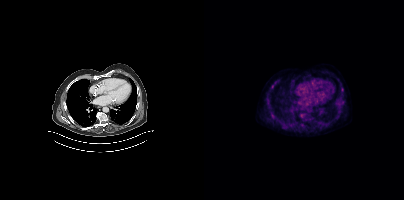
Technique: Two-panel axial: CT | PSMA PET, [18F]PSMA-1007 tracer. acquired on Siemens Biograph mCT Flow 20. slice 259 of 411. PET matrix 200×200, 4.1 mm in-plane voxel size.
Findings: Coordinates are pixels of the whole 404×200 image, on the PET (right) panel. (showing 1 of 2 foci) Small PSMA-avid focus (2 to 4 PET voxels across) near (center x, center y): (272, 86).